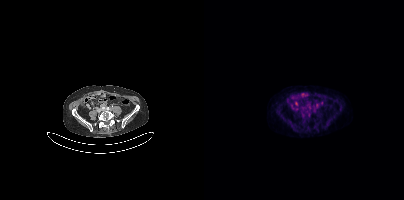
Left: CT. Right: PSMA PET, same axial level, 18F-PSMA tracer. Acquired on Siemens Biograph mCT Flow 20. PET matrix 200×200, 4.1 mm in-plane voxel size. Only PSMA-avid lesion pieces thinner than 2 PET voxels on this slice (not listed).